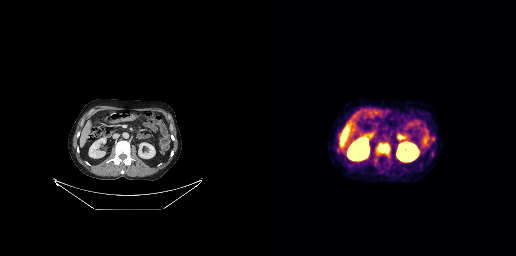
Findings: Coordinates are pixels of the whole 516×256 image, on the PET (right) panel. PSMA-avid tumor lesion bounding box (x0,y0,x1,y1): [377,143,389,154].
- Paired axial CT (left) and PSMA PET (right), 18F tracer
- slice 127 of 263